Technique: Left: CT. Right: PSMA PET, same axial level, [18F]PSMA-1007 tracer. slice 75 of 413. PET matrix 200×200, 4.1 mm in-plane voxel size.
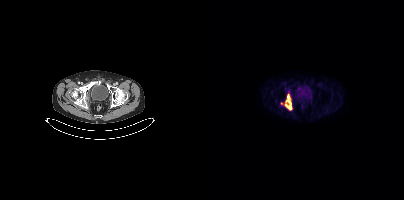
Findings: Coordinates are pixels of the whole 404×200 image, on the PET (right) panel. PSMA-avid tumor lesion bounding box (x0,y0,x1,y1): [285,94,292,110]. Small PSMA-avid focus (2 to 4 PET voxels across) near (center x, center y): (281, 103).